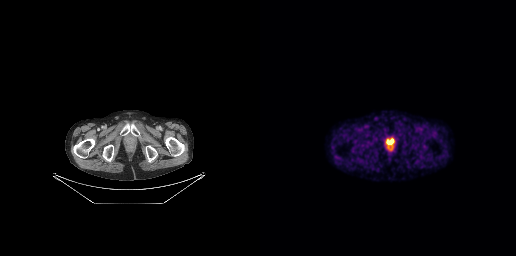
- Two-panel axial: CT | PSMA PET, 18F tracer
- slice 55 of 263
Findings: Coordinates are pixels of the whole 516×256 image, on the PET (right) panel. PSMA-avid tumor lesion bounding box (x0, y0)-(x1, y1): (385, 138)-(393, 144).